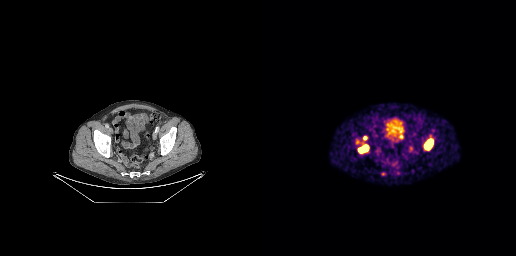
Technique: Paired axial CT (left) and PSMA PET (right), [68Ga]Ga-PSMA-11 tracer. acquired on GE Discovery 690. slice position z = -848 mm.
Findings: Coordinates are pixels of the whole 516×256 image, on the PET (right) panel. PSMA-avid tumor lesion bounding boxes (x0, y0)-(x1, y1): (424, 139)-(432, 150); (358, 144)-(368, 152); (381, 172)-(385, 175). Small PSMA-avid foci (2 to 4 PET voxels across) near (center x, center y): (364, 137); (401, 136).